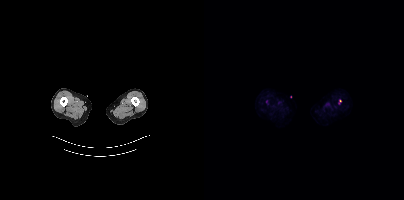
Coordinates are pixels of the whole 404×200 image, on the PET (right) panel. (showing 1 of 2 foci) Small PSMA-avid focus (2 to 4 PET voxels across) near (center x, center y): (340, 100). Paired axial CT (left) and PSMA PET (right), 18F tracer. Slice 30 of 466.